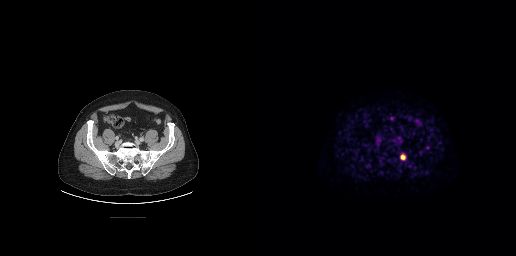
Coordinates are pixels of the whole 516×256 image, on the PET (right) panel. PSMA-avid tumor lesion bounding box (x1, y1, x2, y2): x1=400 y1=153 x2=406 y2=160. Small PSMA-avid focus (2 to 4 PET voxels across) near (center x, center y): (427, 147).